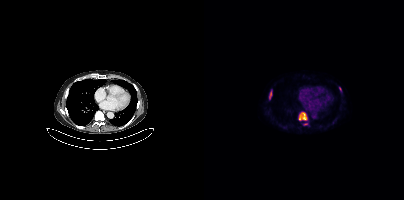
Findings: Coordinates are pixels of the whole 404×200 image, on the PET (right) panel. PSMA-avid tumor lesion bounding boxes (x1, y1, x2, y2): x1=299 y1=112 x2=307 y2=120 / x1=269 y1=91 x2=271 y2=98 / x1=339 y1=87 x2=341 y2=91. Small PSMA-avid focus (2 to 4 PET voxels across) near (center x, center y): (305, 123).
Technique: Two-panel axial: CT | PSMA PET, [18F]PSMA-1007 tracer.